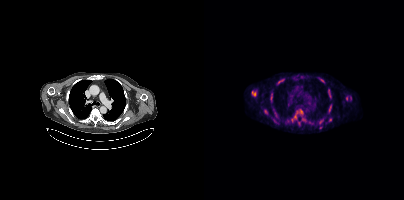
Technique: Two-panel axial: CT | PSMA PET, 18F tracer. slice 305 of 401. PET matrix 200×200, 4.1 mm in-plane voxel size.
Findings: Coordinates are pixels of the whole 404×200 image, on the PET (right) panel. (showing 11 of 16 foci) PSMA-avid tumor lesion bounding boxes (x0,y0,x1,y1): [264,110,267,114]; [270,94,272,99]; [329,105,331,112]; [299,109,302,113]. Small PSMA-avid foci (2 to 4 PET voxels across) near (center x, center y): (321, 120); (346, 98); (295, 116); (330, 120); (321, 79); (254, 94); (329, 96).